Facial anatomy redacted by setting a rectangular region of the head to black.
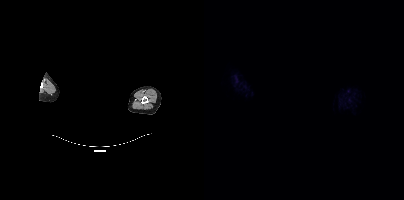
This slice has no annotated PSMA-avid lesion.